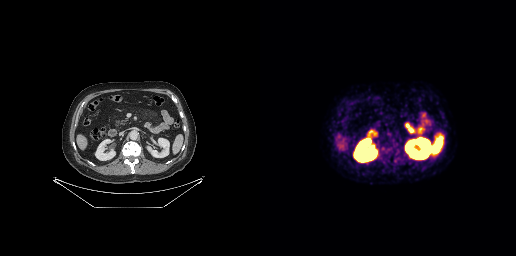
Findings: No PSMA-avid tumor lesions on this slice.
- Two-panel axial: CT | PSMA PET, [68Ga]Ga-PSMA-11 tracer
- acquired on GE Discovery 690
- slice position z = -618 mm
- PET matrix 256×256, 2.7 mm in-plane voxel size